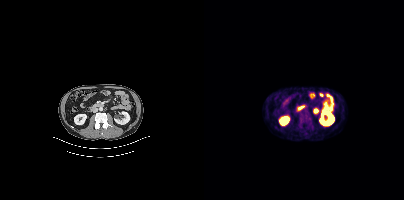
Paired axial CT (left) and PSMA PET (right), [18F]PSMA-1007 tracer. Acquired on Siemens Biograph mCT Flow 20. Slice 178 of 448. Coordinates are pixels of the whole 404×200 image, on the PET (right) panel. PSMA-avid tumor lesion bounding box (x0,y0,x1,y1): [299,114,311,122].